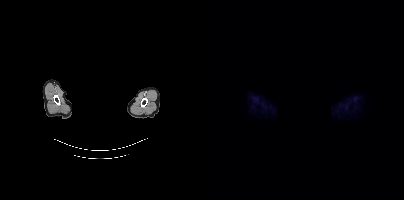
{"modality":"PSMA PET/CT","view":"axial","tracer":"18F-PSMA","image_size":[404,200],"boxes_on":"pet_panel","coord_format":"x0,y0,x1,y1","psma_avid_lesions":false,"deidentification":"head region blanked (face removed)"}